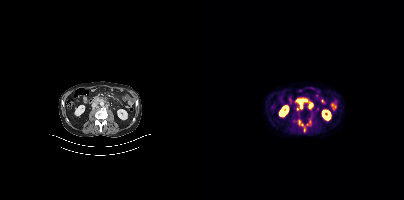
Coordinates are pixels of the whole 404×200 image, on the PET (right) panel. (showing 4 of 8 foci) PSMA-avid tumor lesion bounding boxes (x0, y0)-(x1, y1): (297, 100)-(302, 108) / (303, 99)-(307, 101) / (299, 120)-(300, 124). Small PSMA-avid focus (2 to 4 PET voxels across) near (center x, center y): (310, 105). Two-panel axial: CT | PSMA PET, [18F]PSMA-1007 tracer. Slice position z = -764 mm.